Two-panel axial: CT | PSMA PET, 18F-PSMA tracer. Acquired on Siemens Biograph mCT Flow 20. Slice 10 of 429.
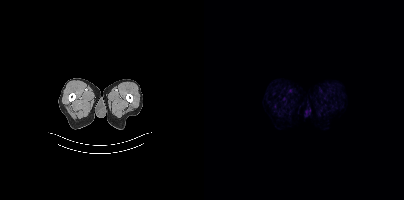
No PSMA-avid tumor lesions on this slice.